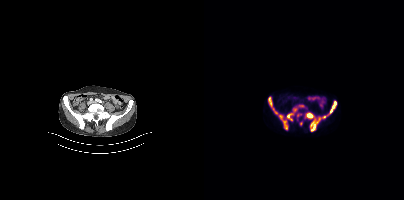
Coordinates are pixels of the whole 404×200 image, on the PET (right) panel. PSMA-avid tumor lesion bounding boxes (x0,y0,x1,y1): [305,112,320,131] [279,108,297,129] [323,100,337,118] [268,97,277,114] [299,105,303,107] [297,114,301,116]. Small PSMA-avid focus (2 to 4 PET voxels across) near (center x, center y): (301, 123). Left: CT. Right: PSMA PET, same axial level, 18F tracer. PET matrix 200×200, 4.1 mm in-plane voxel size.